Left: CT. Right: PSMA PET, same axial level, [18F]PSMA-1007 tracer. Slice position z = -662 mm. PET matrix 200×200, 4.1 mm in-plane voxel size.
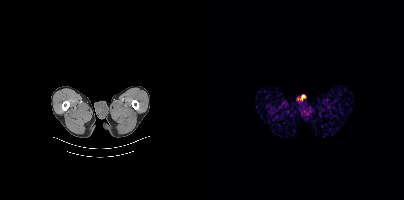
No tumor lesions annotated on this slice.